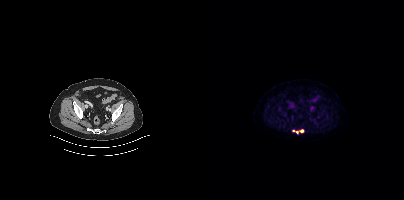
Two-panel axial: CT | PSMA PET, 18F-PSMA tracer. Acquired on Siemens Biograph mCT Flow 20. Coordinates are pixels of the whole 404×200 image, on the PET (right) panel. (showing 2 of 3 foci) Small PSMA-avid foci (2 to 4 PET voxels across) near (center x, center y): (302, 131) | (293, 130).